Left: CT. Right: PSMA PET, same axial level, [18F]PSMA-1007 tracer. Slice 120 of 417. PET matrix 200×200, 4.1 mm in-plane voxel size.
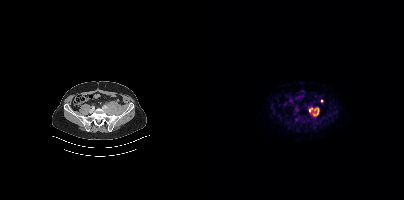
Coordinates are pixels of the whole 404×200 image, on the PET (right) panel. PSMA-avid tumor lesion bounding box (x0, y0)-(x1, y1): (309, 107)-(319, 116). Small PSMA-avid focus (2 to 4 PET voxels across) near (center x, center y): (321, 101).